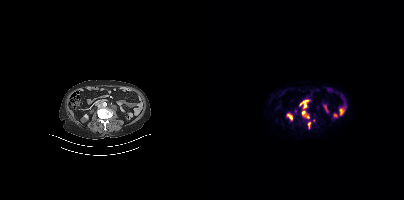
{"modality":"PSMA PET/CT","view":"axial","tracer":"[68Ga]Ga-PSMA-11","image_size":[404,200],"boxes_on":"pet_panel","coord_format":"x0,y0,x1,y1","partial":true,"lesion_bboxes":[[302,110,309,118],[303,102,307,108],[308,122,310,128],[294,109,297,113]]}